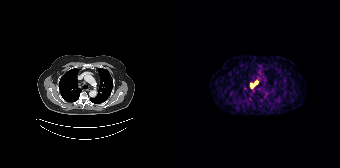
modality: PSMA PET/CT | tracer: 68Ga | view: axial | PET matrix: 168×168
Coordinates are pixels of the whole 340×168 image, on the PET (right) panel. PSMA-avid tumor lesion bounding box (x0,y0,x1,y1): [250,81,257,87].